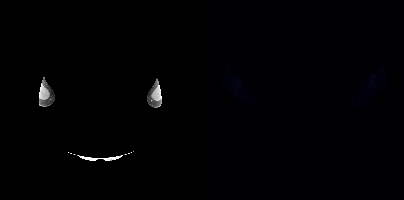
Privacy masking over the head, with the pixels inside a rectangle set to black. Two-panel axial: CT | PSMA PET, 18F tracer. Acquired on Siemens Biograph mCT Flow 20. Slice position z = -786 mm. PET matrix 200×200, 4.1 mm in-plane voxel size. Negative for PSMA-avid disease on this slice.